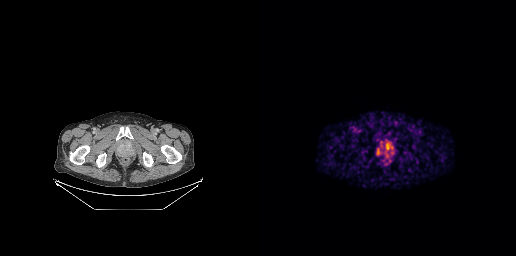
Coordinates are pixels of the whole 516×256 image, on the PET (right) panel. PSMA-avid tumor lesion bounding boxes:
| # | x0 | y0 | x1 | y1 |
|---|---|---|---|---|
| 1 | 376 | 139 | 394 | 158 |
Paired axial CT (left) and PSMA PET (right), 68Ga-PSMA tracer. Acquired on GE Discovery 690. PET matrix 256×256, 2.7 mm in-plane voxel size.